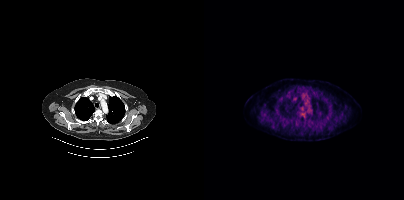
{"image_size":[404,200],"boxes_on":"pet_panel","coord_format":"x0,y0,x1,y1","psma_avid_lesions":false,"modality":"PSMA PET/CT","view":"axial","tracer":"18F-PSMA"}